Paired axial CT (left) and PSMA PET (right), 68Ga tracer. Acquired on Siemens Biograph 64-4R TruePoint. PET matrix 168×168, 4.1 mm in-plane voxel size.
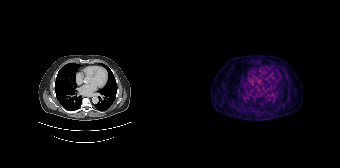
This slice has no annotated PSMA-avid lesion.